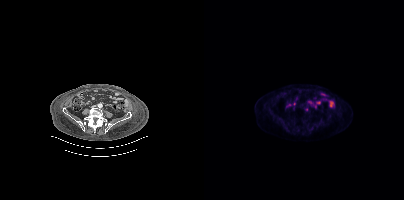
Left: CT. Right: PSMA PET, same axial level, 18F tracer. Acquired on Siemens Biograph mCT Flow 20. Slice position z = -1558 mm. Coordinates are pixels of the whole 404×200 image, on the PET (right) panel. Small PSMA-avid focus (2 to 4 PET voxels across) near (center x, center y): (306, 109).